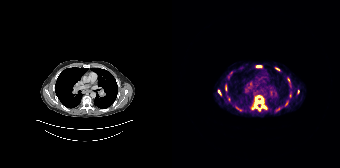
{"modality":"PSMA PET/CT","view":"axial","tracer":"68Ga","image_size":[340,168],"boxes_on":"pet_panel","coord_format":"x0,y0,x1,y1","partial":true,"lesion_bboxes":[[252,95,266,110],[256,65,261,67],[218,90,220,94]],"small_foci_centers":[[277,68],[237,108],[286,103]]}